Left: CT. Right: PSMA PET, same axial level, [18F]PSMA-1007 tracer. Acquired on GE Discovery 690. Slice position z = -1324 mm.
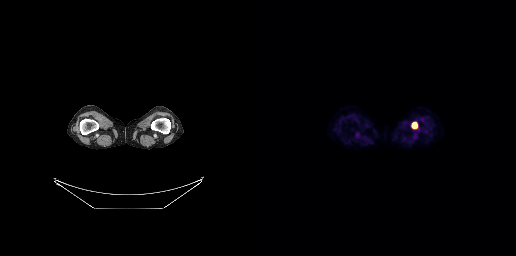
Coordinates are pixels of the whole 516×256 image, on the PET (right) panel. PSMA-avid tumor lesion bounding box (x0,y0,x1,y1): [412,122,417,128].